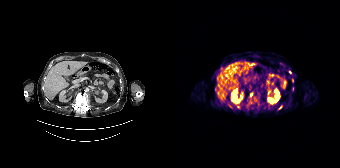
modality: PSMA PET/CT | tracer: [68Ga]Ga-PSMA-11 | view: axial | PET matrix: 168×168
Coordinates are pixels of the whole 340×168 image, on the PET (right) panel. (showing 4 of 7 foci) Small PSMA-avid foci (2 to 4 PET voxels across) near (center x, center y): (290, 72) | (230, 106) | (280, 107) | (251, 94).